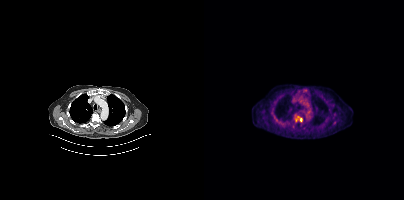
{"image_size":[404,200],"boxes_on":"pet_panel","coord_format":"x0,y0,x1,y1","lesion_bboxes":[],"small_foci_centers":[[300,119]],"modality":"PSMA PET/CT","view":"axial","tracer":"18F"}